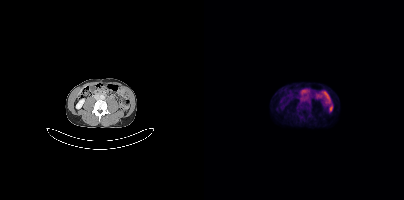
- Left: CT. Right: PSMA PET, same axial level, 18F-PSMA tracer
- PET matrix 200×200, 4.1 mm in-plane voxel size
Findings: Coordinates are pixels of the whole 404×200 image, on the PET (right) panel. PSMA-avid tumor lesion bounding box (x1, y1, x2, y2): x1=298 y1=105 x2=303 y2=110.